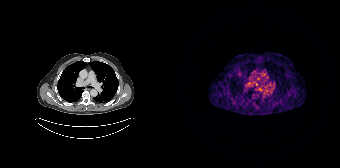
- Two-panel axial: CT | PSMA PET, 68Ga-PSMA tracer
- PET matrix 168×168, 4.1 mm in-plane voxel size
Findings: Coordinates are pixels of the whole 340×168 image, on the PET (right) panel. PSMA-avid tumor lesion bounding box (x1, y1, x2, y2): x1=238 y1=72 x2=241 y2=76.